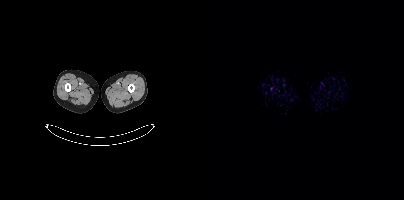
No PSMA-avid tumor lesions on this slice.
modality: PSMA PET/CT | tracer: 18F-PSMA | view: axial | PET matrix: 200×200